Two-panel axial: CT | PSMA PET, 68Ga tracer. Slice 166 of 263. PET matrix 256×256, 2.7 mm in-plane voxel size.
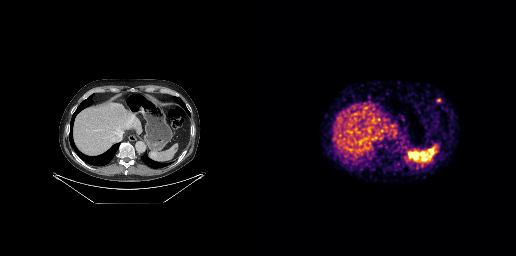
Coordinates are pixels of the whole 516×256 image, on the PET (right) panel. PSMA-avid tumor lesion bounding boxes (x0,y0,x1,y1): [430,147,436,153], [436,98,441,102], [410,152,414,156].